Left: CT. Right: PSMA PET, same axial level, 18F-PSMA tracer. Acquired on Siemens Biograph mCT Flow 20. Slice position z = -1660 mm. PET matrix 200×200, 4.1 mm in-plane voxel size.
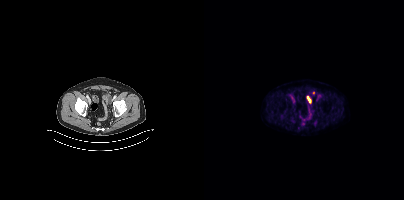
Coordinates are pixels of the whole 404×200 image, on the PET (right) panel. (showing 2 of 3 foci) Small PSMA-avid foci (2 to 4 PET voxels across) near (center x, center y): (313, 93); (314, 122).